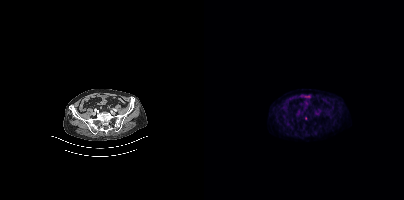
{"modality":"PSMA PET/CT","view":"axial","tracer":"18F-PSMA","image_size":[404,200],"boxes_on":"pet_panel","coord_format":"x0,y0,x1,y1","lesion_bboxes":[],"small_foci_centers":[[305,118]]}